- Paired axial CT (left) and PSMA PET (right), 68Ga-PSMA tracer
- slice position z = -1687 mm
- PET matrix 168×168, 4.1 mm in-plane voxel size
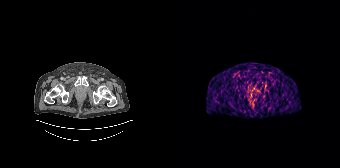
Findings: No PSMA-avid tumor lesions on this slice.